- Left: CT. Right: PSMA PET, same axial level, 68Ga tracer
- acquired on Siemens Biograph mCT Flow 20
- slice 229 of 393
- PET matrix 200×200, 4.1 mm in-plane voxel size
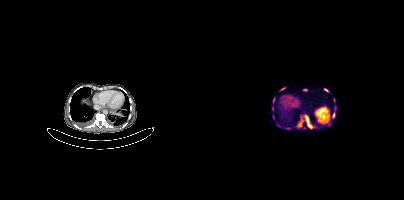
Findings: Coordinates are pixels of the whole 404×200 image, on the PET (right) panel. (showing 8 of 11 foci) PSMA-avid tumor lesion bounding boxes (x1, y1, x2, y2): x1=304 y1=115 x2=312 y2=128 / x1=298 y1=120 x2=303 y2=126 / x1=280 y1=87 x2=285 y2=90 / x1=333 y1=113 x2=334 y2=117. Small PSMA-avid foci (2 to 4 PET voxels across) near (center x, center y): (274, 98) / (272, 108) / (326, 90) / (335, 108).